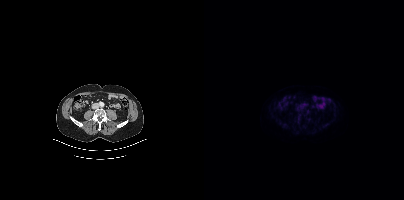
Findings: This slice has no annotated PSMA-avid lesion.
Technique: Left: CT. Right: PSMA PET, same axial level, 18F-PSMA tracer. acquired on Siemens Biograph mCT Flow 20. PET matrix 200×200, 4.1 mm in-plane voxel size.